modality: PSMA PET/CT | tracer: [18F]PSMA-1007 | view: axial
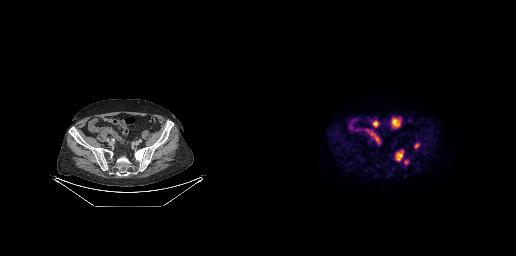
Coordinates are pixels of the whole 516×256 image, on the PET (right) panel. PSMA-avid tumor lesion bounding boxes (x0, y0)-(x1, y1): (395, 149)-(403, 161); (415, 143)-(419, 148); (404, 160)-(408, 164).